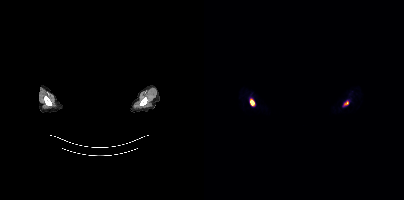
- de-identified by setting a box covering the face to black before release
- Left: CT. Right: PSMA PET, same axial level, 68Ga-PSMA tracer
- acquired on Siemens Biograph mCT Flow 20
Findings: Coordinates are pixels of the whole 404×200 image, on the PET (right) panel. PSMA-avid tumor lesion bounding boxes (x0,y0,x1,y1): [250,98,254,105] [344,101,348,105].